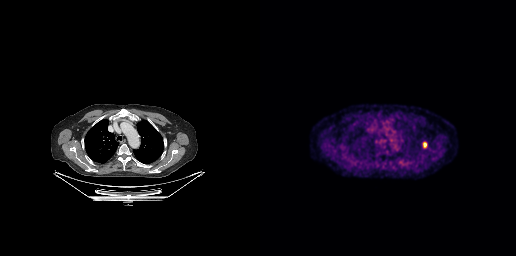
Paired axial CT (left) and PSMA PET (right), [18F]PSMA-1007 tracer. Coordinates are pixels of the whole 516×256 image, on the PET (right) panel. PSMA-avid tumor lesion bounding box (x0,y0,x1,y1): [423,142,426,147].